Technique: Left: CT. Right: PSMA PET, same axial level, [18F]PSMA-1007 tracer.
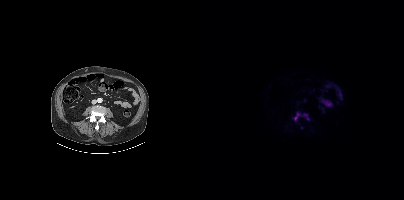
Findings: Coordinates are pixels of the whole 404×200 image, on the PET (right) panel. PSMA-avid tumor lesion bounding boxes (x1, y1, x2, y2): x1=293 y1=113 x2=300 y2=120 / x1=304 y1=114 x2=309 y2=119.